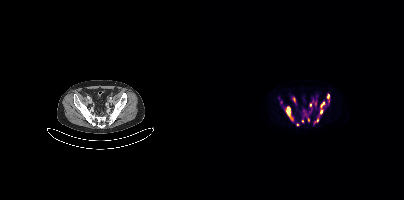
Findings: Coordinates are pixels of the whole 404×200 image, on the PET (right) panel. PSMA-avid tumor lesion bounding boxes (x0,y0,x1,y1): [286,107,290,115] [306,115,309,121] [326,94,329,98] [293,97,295,102] [321,102,324,107] [320,109,322,113] [291,117,293,121] [314,120,318,123] [315,101,316,105]. Small PSMA-avid foci (2 to 4 PET voxels across) near (center x, center y): (297, 124) (302, 121) (281, 102) (310, 105) (312, 101).
- Paired axial CT (left) and PSMA PET (right), 18F tracer
- acquired on Siemens Biograph mCT Flow 20